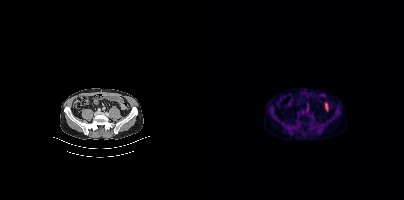
No PSMA-avid tumor lesions on this slice. Two-panel axial: CT | PSMA PET, [18F]PSMA-1007 tracer. PET matrix 200×200, 4.1 mm in-plane voxel size.